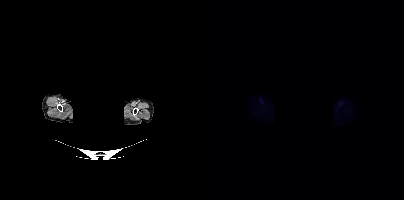
This slice has no annotated PSMA-avid lesion. Head region blanked for anonymization (face removed). Paired axial CT (left) and PSMA PET (right), 18F-PSMA tracer.